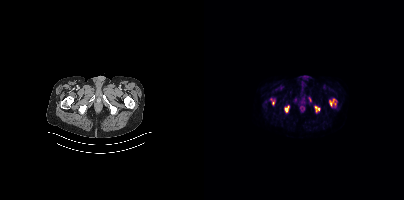
Coordinates are pixels of the whole 404×200 image, on the PET (right) panel. PSMA-avid tumor lesion bounding boxes (x0, y0)-(x1, y1): (329, 99)-(336, 106); (285, 106)-(288, 112); (315, 106)-(319, 111); (271, 99)-(274, 104); (309, 97)-(311, 101).
modality: PSMA PET/CT | tracer: 18F-PSMA | view: axial | PET matrix: 200×200